Two-panel axial: CT | PSMA PET, 68Ga tracer. Slice 103 of 263.
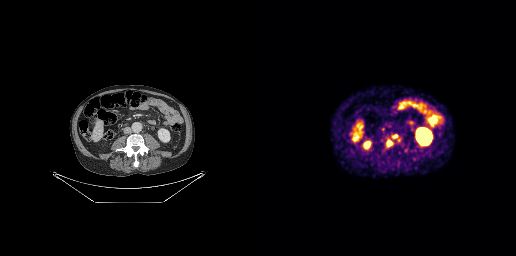
Coordinates are pixels of the whole 516×256 image, on the PET (right) panel. PSMA-avid tumor lesion bounding boxes:
| # | x0 | y0 | x1 | y1 |
|---|---|---|---|---|
| 1 | 388 | 134 | 400 | 147 |